Two-panel axial: CT | PSMA PET, 18F-PSMA tracer. Slice 66 of 263.
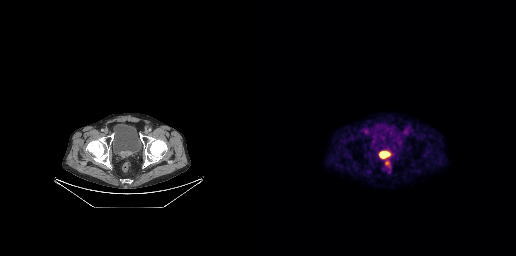
Coordinates are pixels of the whole 516×256 image, on the PET (right) panel. PSMA-avid tumor lesion bounding box (x0,y0,x1,y1): [379,151,389,158]. Small PSMA-avid focus (2 to 4 PET voxels across) near (center x, center y): (387, 163).